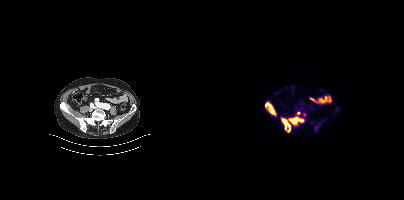
Findings: Coordinates are pixels of the whole 404×200 image, on the PET (right) panel. PSMA-avid tumor lesion bounding boxes (x0,y0,x1,y1): [265,102,276,115] [281,118,290,131] [289,117,303,124]. Small PSMA-avid focus (2 to 4 PET voxels across) near (center x, center y): (298, 112).
Technique: Paired axial CT (left) and PSMA PET (right), 18F-PSMA tracer. acquired on Siemens Biograph mCT Flow 20.